Technique: Two-panel axial: CT | PSMA PET, 68Ga tracer. acquired on Siemens Biograph mCT Flow 20. PET matrix 200×200, 4.1 mm in-plane voxel size.
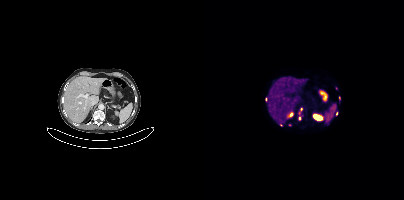
Findings: Coordinates are pixels of the whole 404×200 image, on the PET (right) panel. (showing 7 of 8 foci) PSMA-avid tumor lesion bounding box (x1, y1, x2, y2): x1=298 y1=108 x2=302 y2=114. Small PSMA-avid foci (2 to 4 PET voxels across) near (center x, center y): (299, 118); (339, 97); (336, 88); (336, 113); (281, 124); (289, 124).